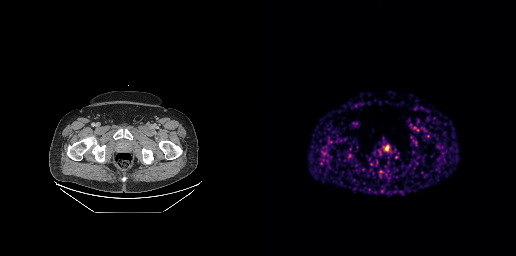
- Paired axial CT (left) and PSMA PET (right), [68Ga]Ga-PSMA-11 tracer
- slice 84 of 299
- PET matrix 256×256, 2.7 mm in-plane voxel size
Findings: Coordinates are pixels of the whole 516×256 image, on the PET (right) panel. PSMA-avid tumor lesion bounding box (x0, y0)-(x1, y1): (385, 145)-(389, 150).